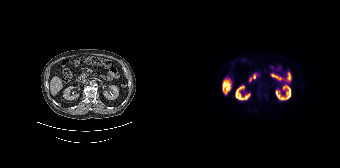
No PSMA-avid tumor lesions on this slice. Two-panel axial: CT | PSMA PET, 18F-PSMA tracer. Acquired on Siemens Biograph 64-4R TruePoint. PET matrix 168×168, 4.1 mm in-plane voxel size.